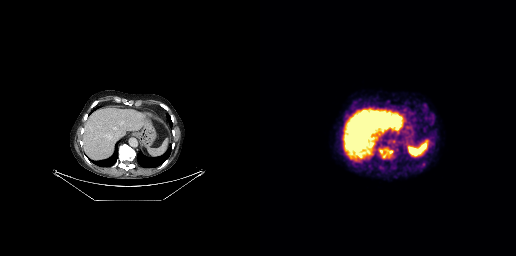
Coordinates are pixels of the whole 516×256 image, on the PET (right) panel. PSMA-avid tumor lesion bounding box (x0, y0)-(x1, y1): (386, 149)-(392, 153). Small PSMA-avid foci (2 to 4 PET voxels across) near (center x, center y): (384, 155) / (381, 152).